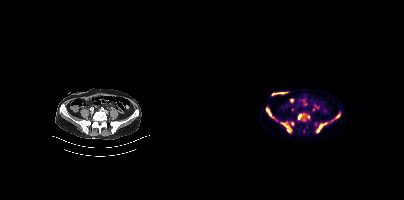
{"modality":"PSMA PET/CT","view":"axial","tracer":"18F-PSMA","image_size":[404,200],"boxes_on":"pet_panel","coord_format":"x0,y0,x1,y1","lesion_bboxes":[[280,121,292,133],[316,122,327,133],[266,107,276,120],[298,113,305,120],[335,114,340,119]],"small_foci_centers":[[307,116],[292,123],[332,120]]}